Technique: Two-panel axial: CT | PSMA PET, 18F tracer.
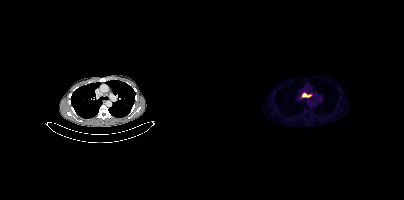
Findings: Coordinates are pixels of the whole 404×200 image, on the PET (right) panel. PSMA-avid tumor lesion bounding box (x1, y1, x2, y2): x1=300 y1=93 x2=310 y2=98.